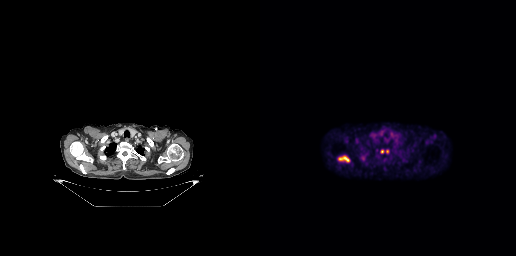
- Left: CT. Right: PSMA PET, same axial level, 18F-PSMA tracer
- slice 216 of 263
- PET matrix 256×256, 2.7 mm in-plane voxel size
Findings: Coordinates are pixels of the whole 516×256 image, on the PET (right) panel. (showing 1 of 2 foci) PSMA-avid tumor lesion bounding box (x1, y1, x2, y2): x1=338 y1=155 x2=349 y2=162.